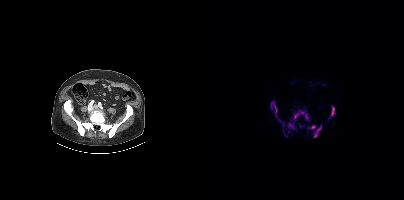
{"modality":"PSMA PET/CT","view":"axial","tracer":"[18F]PSMA-1007","image_size":[404,200],"boxes_on":"pet_panel","coord_format":"x0,y0,x1,y1","lesion_bboxes":[[292,110,309,120],[313,125,321,137],[328,105,335,119],[271,101,277,116],[288,122,294,129],[308,124,316,129],[282,122,284,126]],"small_foci_centers":[[279,120],[300,126],[286,135],[288,131]]}